Two-panel axial: CT | PSMA PET, 18F-PSMA tracer. Slice position z = -866 mm.
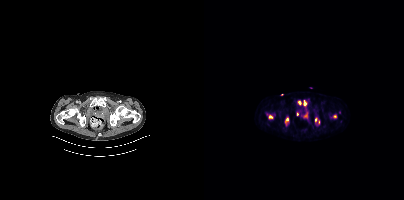
Coordinates are pixels of the whole 404×200 image, on the PET (right) panel. PSMA-avid tumor lesion bounding boxes (partial; 1 more focus not listed):
| # | x0 | y0 | x1 | y1 |
|---|---|---|---|---|
| 1 | 285 | 117 | 288 | 122 |
| 2 | 303 | 100 | 306 | 105 |
Small PSMA-avid foci (2 to 4 PET voxels across) near (center x, center y): (270, 116); (299, 102); (335, 116); (315, 119); (297, 113).